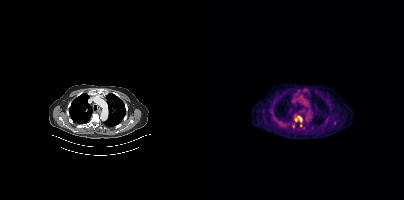
{"image_size":[404,200],"boxes_on":"pet_panel","coord_format":"x0,y0,x1,y1","partial":true,"lesion_bboxes":[[298,116,301,121]],"small_foci_centers":[[295,119]],"modality":"PSMA PET/CT","view":"axial","tracer":"[18F]PSMA-1007"}